Left: CT. Right: PSMA PET, same axial level, [18F]PSMA-1007 tracer. Slice 143 of 373. PET matrix 200×200, 4.1 mm in-plane voxel size.
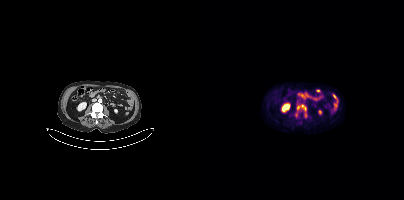
Coordinates are pixels of the whole 404×200 image, on the PET (right) panel. PSMA-avid tumor lesion bounding boxes:
| # | x0 | y0 | x1 | y1 |
|---|---|---|---|---|
| 1 | 297 | 104 | 306 | 117 |
Small PSMA-avid focus (2 to 4 PET voxels across) near (center x, center y): (296, 114).